- Left: CT. Right: PSMA PET, same axial level, 68Ga-PSMA tracer
- slice 170 of 299
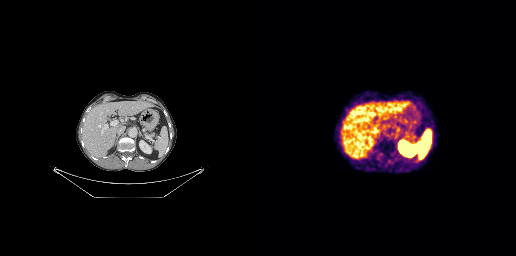
Findings: Coordinates are pixels of the whole 516×256 image, on the PET (right) panel. Small PSMA-avid focus (2 to 4 PET voxels across) near (center x, center y): (384, 130).